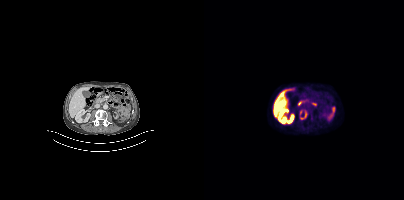
Findings: Coordinates are pixels of the whole 404×200 image, on the PET (right) panel. PSMA-avid tumor lesion bounding box (x1, y1, x2, y2): x1=299 y1=109 x2=307 y2=119.
- Left: CT. Right: PSMA PET, same axial level, 18F tracer
- slice 162 of 405